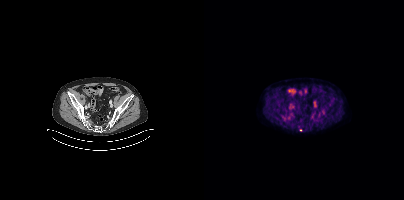
{"image_size":[404,200],"boxes_on":"pet_panel","coord_format":"x0,y0,x1,y1","partial":true,"lesion_bboxes":[],"modality":"PSMA PET/CT","view":"axial","tracer":"18F-PSMA"}